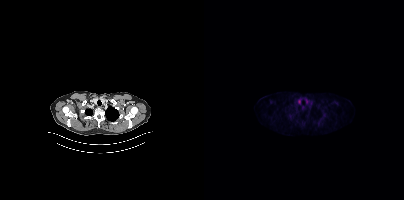
{"image_size":[404,200],"boxes_on":"pet_panel","coord_format":"x0,y0,x1,y1","psma_avid_lesions":false,"modality":"PSMA PET/CT","view":"axial","tracer":"18F"}